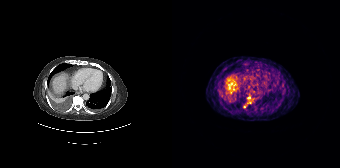
{"image_size":[340,168],"boxes_on":"pet_panel","coord_format":"x0,y0,x1,y1","lesion_bboxes":[],"small_foci_centers":[[249,97],[244,106],[249,102]],"modality":"PSMA PET/CT","view":"axial","tracer":"68Ga"}